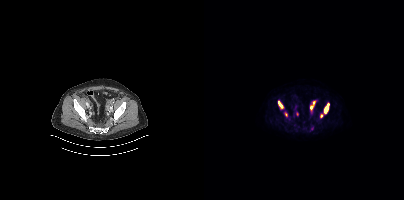
- Paired axial CT (left) and PSMA PET (right), 18F-PSMA tracer
- acquired on Siemens Biograph mCT Flow 20
- slice position z = -1539 mm
- PET matrix 200×200, 4.1 mm in-plane voxel size
Findings: Coordinates are pixels of the whole 404×200 image, on the PET (right) panel. (showing 5 of 6 foci) PSMA-avid tumor lesion bounding boxes (x1, y1, x2, y2): x1=324 y1=103 x2=329 y2=113 | x1=310 y1=101 x2=315 y2=110 | x1=278 y1=101 x2=283 y2=108. Small PSMA-avid foci (2 to 4 PET voxels across) near (center x, center y): (321, 115) | (285, 114).